Paired axial CT (left) and PSMA PET (right), 18F tracer. PET matrix 200×200, 4.1 mm in-plane voxel size.
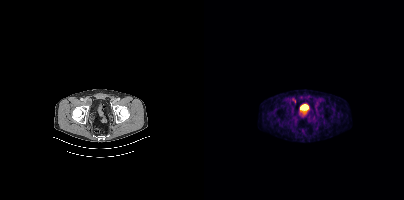
Coordinates are pixels of the whole 404×200 image, on the PET (right) panel. Small PSMA-avid focus (2 to 4 PET voxels across) near (center x, center y): (293, 99).